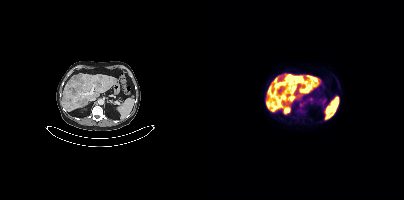
Coordinates are pixels of the whole 404×200 image, on the PET (right) panel. PSMA-avid tumor lesion bounding boxes (x1, y1, x2, y2): x1=295 y1=76 x2=303 y2=82; x1=300 y1=84 x2=305 y2=89; x1=275 y1=84 x2=279 y2=87. Small PSMA-avid foci (2 to 4 PET voxels across) near (center x, center y): (310, 98); (301, 104). Paired axial CT (left) and PSMA PET (right), [18F]PSMA-1007 tracer.